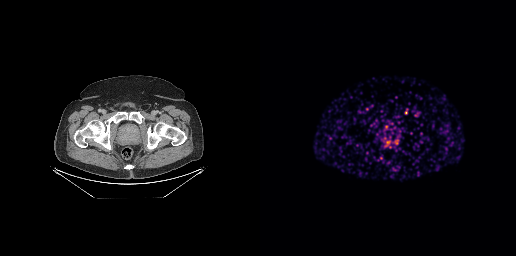
- Paired axial CT (left) and PSMA PET (right), 68Ga-PSMA tracer
- PET matrix 256×256, 2.7 mm in-plane voxel size
Findings: Coordinates are pixels of the whole 516×256 image, on the PET (right) panel. (showing 1 of 2 foci) PSMA-avid tumor lesion bounding box (x0, y0)-(x1, y1): (386, 141)-(390, 145).